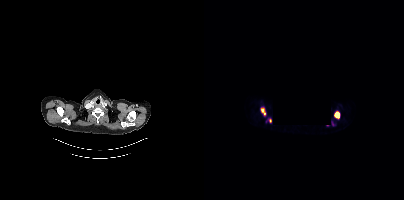
{"image_size":[404,200],"boxes_on":"pet_panel","coord_format":"x0,y0,x1,y1","lesion_bboxes":[[334,111,339,118],[261,108,265,114]],"small_foci_centers":[[270,120]],"modality":"PSMA PET/CT","view":"axial","tracer":"18F-PSMA","redaction":"rectangular block set to black"}